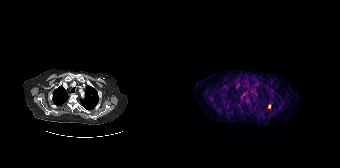
Findings: Coordinates are pixels of the whole 340×168 image, on the PET (right) panel. Small PSMA-avid focus (2 to 4 PET voxels across) near (center x, center y): (269, 106).
- Paired axial CT (left) and PSMA PET (right), 68Ga tracer
- acquired on Siemens Biograph 64-4R TruePoint
- slice position z = -1099 mm